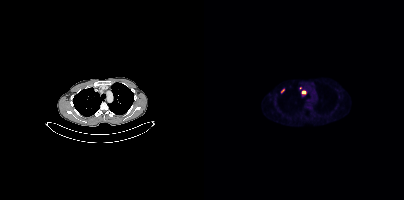
Coordinates are pixels of the whole 404×200 image, on the PET (right) panel. Small PSMA-avid foci (2 to 4 PET voxels across) near (center x, center y): (303, 92), (282, 90).